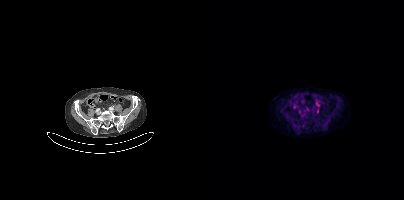
Findings: Coordinates are pixels of the whole 404×200 image, on the PET (right) panel. (showing 1 of 2 foci) Small PSMA-avid focus (2 to 4 PET voxels across) near (center x, center y): (317, 104).
- Paired axial CT (left) and PSMA PET (right), 18F tracer
- acquired on Siemens Biograph mCT Flow 20
- slice 127 of 425
- PET matrix 200×200, 4.1 mm in-plane voxel size